Technique: Left: CT. Right: PSMA PET, same axial level, 18F tracer.
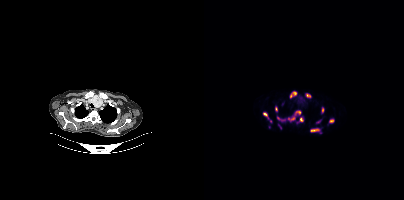
Findings: Coordinates are pixels of the whole 404×200 image, on the PET (right) panel. (showing 11 of 13 foci) PSMA-avid tumor lesion bounding boxes (x1, y1, x2, y2): x1=288 y1=110 x2=301 y2=121 / x1=263 y1=112 x2=271 y2=122 / x1=310 y1=128 x2=319 y2=132 / x1=290 y1=91 x2=296 y2=98 / x1=299 y1=117 x2=303 y2=121 / x1=329 y1=119 x2=334 y2=122 / x1=306 y1=94 x2=310 y2=97 / x1=275 y1=106 x2=277 y2=111 / x1=321 y1=107 x2=324 y2=112 / x1=277 y1=117 x2=284 y2=120 / x1=316 y1=120 x2=320 y2=123.